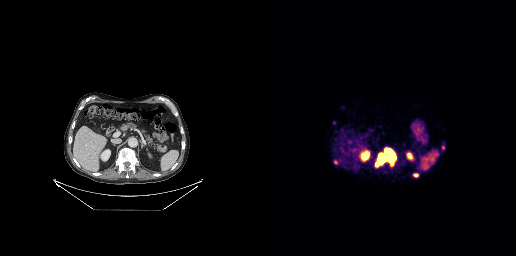
- Paired axial CT (left) and PSMA PET (right), 68Ga tracer
- PET matrix 256×256, 2.7 mm in-plane voxel size
Findings: Coordinates are pixels of the whole 516×256 image, on the PET (right) panel. PSMA-avid tumor lesion bounding boxes (x0, y0)-(x1, y1): (376, 149)-(395, 165) / (413, 173)-(418, 177). Small PSMA-avid foci (2 to 4 PET voxels across) near (center x, center y): (335, 161) / (390, 165).